De-identified by setting a box covering the face to black before release. Paired axial CT (left) and PSMA PET (right), 18F tracer. Slice position z = -251 mm. PET matrix 200×200, 4.1 mm in-plane voxel size.
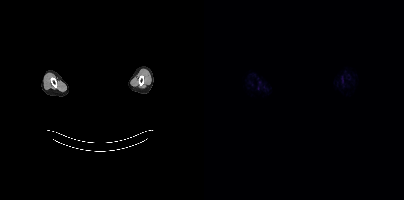
This slice has no annotated PSMA-avid lesion.